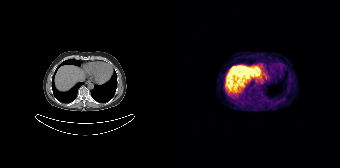
Paired axial CT (left) and PSMA PET (right), 68Ga-PSMA tracer. Acquired on Siemens Biograph 64-4R TruePoint. Slice 117 of 195. No PSMA-avid tumor lesions on this slice.